Two-panel axial: CT | PSMA PET, 68Ga-PSMA tracer. Acquired on Siemens Biograph 64-4R TruePoint.
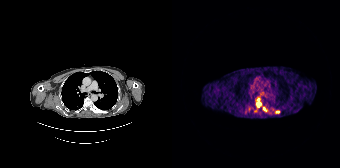
Coordinates are pixels of the whole 340×168 image, on the PET (right) panel. PSMA-avid tumor lesion bounding box (x0, y0)-(x1, y1): (256, 102)-(260, 106). Small PSMA-avid foci (2 to 4 PET voxels across) near (center x, center y): (277, 112) | (258, 99) | (264, 108).